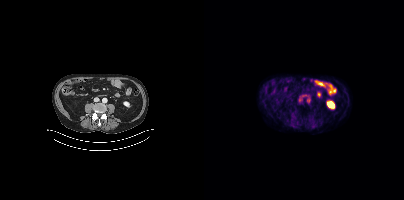
Negative for PSMA-avid disease on this slice.